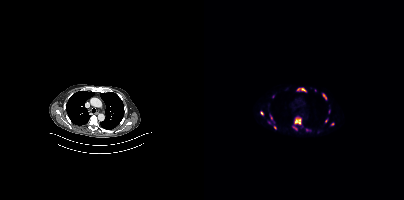
{"modality":"PSMA PET/CT","view":"axial","tracer":"18F-PSMA","image_size":[404,200],"boxes_on":"pet_panel","coord_format":"x0,y0,x1,y1","partial":true,"lesion_bboxes":[[294,117,301,124],[297,88,306,91],[322,93,326,99],[292,126,297,130]],"small_foci_centers":[[261,112],[332,124],[271,116],[326,120],[275,127]]}